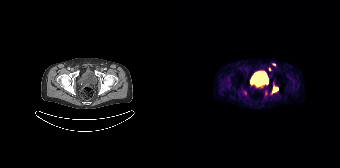
{"modality":"PSMA PET/CT","view":"axial","tracer":"68Ga","image_size":[340,168],"boxes_on":"pet_panel","coord_format":"x0,y0,x1,y1","partial":true,"lesion_bboxes":[[273,88,278,91]]}